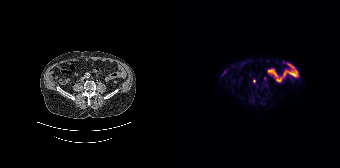
Technique: Paired axial CT (left) and PSMA PET (right), 18F tracer.
Findings: Coordinates are pixels of the whole 340×168 image, on the PET (right) panel. Small PSMA-avid foci (2 to 4 PET voxels across) near (center x, center y): (254, 80) | (264, 78).